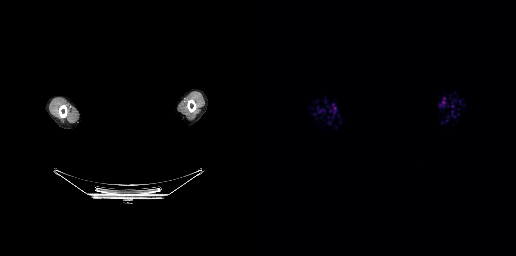
{"modality":"PSMA PET/CT","view":"axial","tracer":"[68Ga]Ga-PSMA-11","image_size":[516,256],"boxes_on":"pet_panel","coord_format":"x0,y0,x1,y1","psma_avid_lesions":false,"de-identification":"rectangular block over head set to black"}